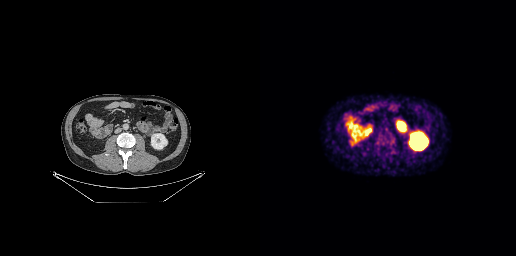
{"image_size":[516,256],"boxes_on":"pet_panel","coord_format":"x0,y0,x1,y1","lesion_bboxes":[[388,136,395,143],[380,137,386,143]],"modality":"PSMA PET/CT","view":"axial","tracer":"18F-PSMA"}